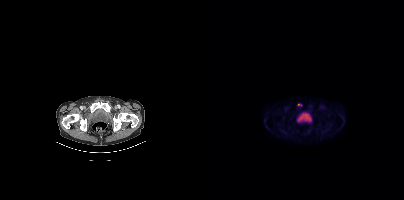
Findings: Coordinates are pixels of the whole 404×200 image, on the PET (right) panel. Small PSMA-avid focus (2 to 4 PET voxels across) near (center x, center y): (298, 104).
Technique: Paired axial CT (left) and PSMA PET (right), 18F-PSMA tracer. slice 62 of 435. PET matrix 200×200, 4.1 mm in-plane voxel size.